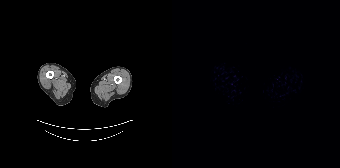
{"modality":"PSMA PET/CT","view":"axial","tracer":"18F","image_size":[340,168],"boxes_on":"pet_panel","coord_format":"x0,y0,x1,y1","psma_avid_lesions":false}